Technique: Paired axial CT (left) and PSMA PET (right), 18F tracer. acquired on Siemens Biograph mCT Flow 20. slice position z = -1751 mm.
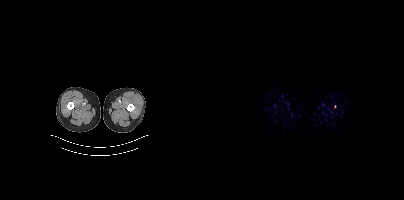
Findings: No tumor lesions annotated on this slice.